- Two-panel axial: CT | PSMA PET, [18F]PSMA-1007 tracer
- slice 179 of 452
- PET matrix 200×200, 4.1 mm in-plane voxel size
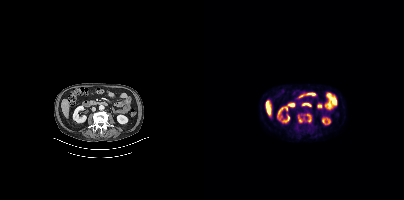
Findings: Coordinates are pixels of the whole 404×200 image, on the PET (right) panel. PSMA-avid tumor lesion bounding box (x1, y1, x2, y2): x1=298 y1=113 x2=311 y2=122.